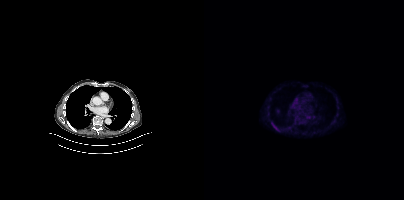
{"modality":"PSMA PET/CT","view":"axial","tracer":"18F","image_size":[404,200],"boxes_on":"pet_panel","coord_format":"x0,y0,x1,y1","lesion_bboxes":[[273,125,277,129]]}